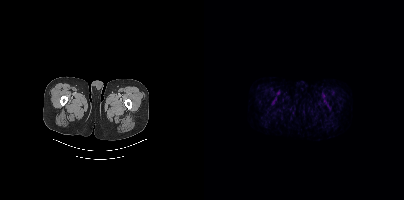
- Two-panel axial: CT | PSMA PET, [18F]PSMA-1007 tracer
- acquired on Siemens Biograph mCT Flow 20
- slice 23 of 435
Findings: Negative for PSMA-avid disease on this slice.